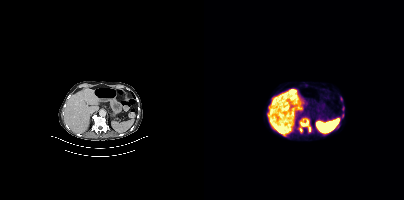
Findings: Coordinates are pixels of the whole 404×200 image, on the PET (right) panel. (showing 2 of 3 foci) PSMA-avid tumor lesion bounding box (x0,y0,x1,y1): [299,118,311,132]. Small PSMA-avid focus (2 to 4 PET voxels across) near (center x, center y): (341, 99).
Technique: Left: CT. Right: PSMA PET, same axial level, 18F tracer. acquired on Siemens Biograph mCT Flow 20. slice position z = -538 mm.